- Two-panel axial: CT | PSMA PET, [18F]PSMA-1007 tracer
- slice position z = -376 mm
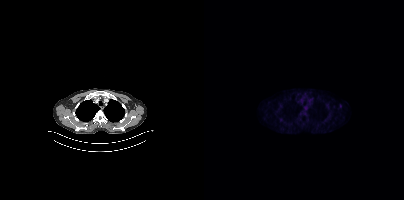
Findings: Negative for PSMA-avid disease on this slice.